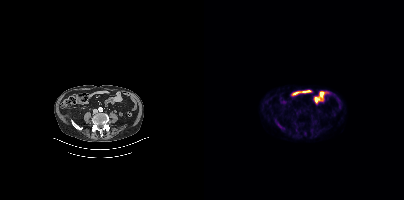
Coordinates are pixels of the whole 404×200 image, on the PET (right) panel. PSMA-avid tumor lesion bounding box (x1, y1, x2, y2): x1=275 y1=119 x2=284 y2=129.